Left: CT. Right: PSMA PET, same axial level, 18F-PSMA tracer.
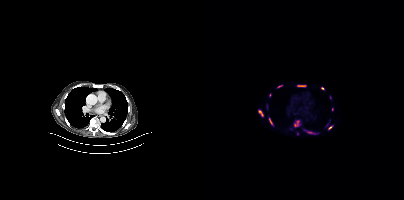
Coordinates are pixels of the whole 404×200 image, on the PET (right) panel. PSMA-avid tumor lesion bounding boxes (partial; 4 more foci not listed):
| # | x0 | y0 | x1 | y1 |
|---|---|---|---|---|
| 1 | 258 | 110 | 263 | 116 |
| 2 | 297 | 85 | 306 | 86 |
| 3 | 294 | 121 | 298 | 126 |
| 4 | 269 | 118 | 272 | 124 |
| 5 | 328 | 126 | 332 | 130 |
| 6 | 277 | 85 | 282 | 87 |
Small PSMA-avid foci (2 to 4 PET voxels across) near (center x, center y): (322, 88); (270, 95); (332, 109); (297, 133).